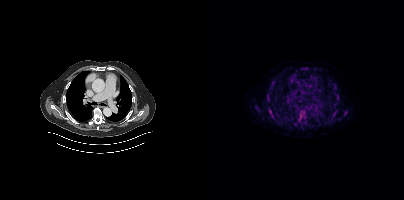
Two-panel axial: CT | PSMA PET, [18F]PSMA-1007 tracer. Acquired on Siemens Biograph mCT Flow 20. Slice position z = -354 mm. Coordinates are pixels of the whole 404×200 image, on the PET (right) panel. PSMA-avid tumor lesion bounding boxes (x1, y1, x2, y2): x1=298 y1=111 x2=307 y2=121 / x1=270 y1=81 x2=275 y2=86 / x1=332 y1=109 x2=337 y2=115 / x1=303 y1=67 x2=308 y2=70 / x1=336 y1=95 x2=339 y2=99 / x1=331 y1=83 x2=335 y2=85 / x1=269 y1=109 x2=271 y2=114 / x1=267 y1=90 x2=271 y2=93. Small PSMA-avid foci (2 to 4 PET voxels across) near (center x, center y): (345, 112) / (330, 119) / (257, 108) / (295, 124).